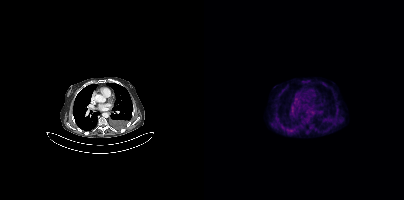
Only PSMA-avid lesion pieces thinner than 2 PET voxels on this slice (not listed).